Paired axial CT (left) and PSMA PET (right), 18F-PSMA tracer. Slice position z = 288 mm. PET matrix 200×200, 4.1 mm in-plane voxel size.
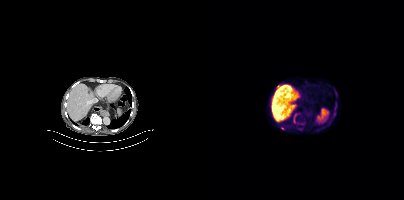
Coordinates are pixels of the whole 404×200 image, on the PET (right) panel. PSMA-avid tumor lesion bounding boxes:
| # | x0 | y0 | x1 | y1 |
|---|---|---|---|---|
| 1 | 294 | 114 | 296 | 122 |
Small PSMA-avid foci (2 to 4 PET voxels across) near (center x, center y): (278, 86); (282, 128); (333, 116).